Two-panel axial: CT | PSMA PET, 18F-PSMA tracer. Slice 274 of 344.
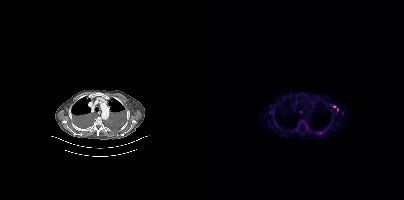
Coordinates are pixels of the whole 404×200 image, on the PET (right) panel. PSMA-avid tumor lesion bounding boxes (partial; 1 more focus not listed):
| # | x0 | y0 | x1 | y1 |
|---|---|---|---|---|
| 1 | 317 | 130 | 324 | 134 |
Small PSMA-avid foci (2 to 4 PET voxels across) near (center x, center y): (300, 112); (334, 106); (337, 109); (270, 112); (342, 113); (270, 105).